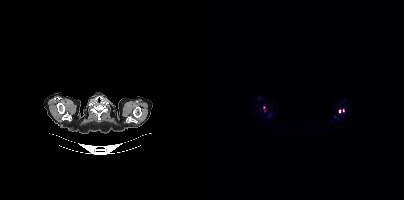
{"modality":"PSMA PET/CT","view":"axial","tracer":"18F-PSMA","image_size":[404,200],"boxes_on":"pet_panel","coord_format":"x0,y0,x1,y1","deidentification":"privacy mask (black rectangle)","partial":true,"lesion_bboxes":[],"small_foci_centers":[[264,107],[339,110]]}